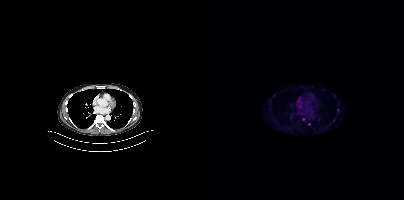
{"modality":"PSMA PET/CT","view":"axial","tracer":"[18F]PSMA-1007","image_size":[404,200],"boxes_on":"pet_panel","coord_format":"x0,y0,x1,y1","partial":true,"lesion_bboxes":[],"small_foci_centers":[[303,119]]}